Two-panel axial: CT | PSMA PET, 18F-PSMA tracer. Acquired on Siemens Biograph mCT Flow 20.
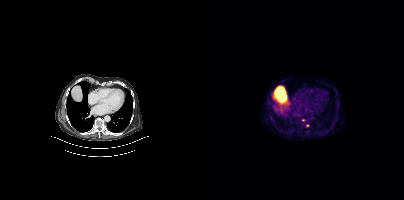
Coordinates are pixels of the whole 404×200 image, on the PET (right) panel. (showing 1 of 2 foci) Small PSMA-avid focus (2 to 4 PET voxels across) near (center x, center y): (307, 125).